modality: PSMA PET/CT | tracer: [68Ga]Ga-PSMA-11 | view: axial | PET matrix: 200×200
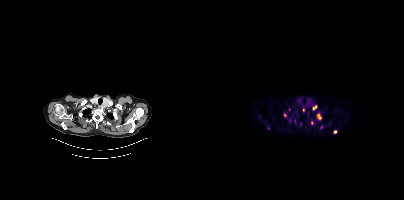
Coordinates are pixels of the whole 404×200 image, on the PET (right) panel. (showing 9 of 12 foci) PSMA-avid tumor lesion bounding boxes (x0, y0)-(x1, y1): (317, 113)-(320, 118); (294, 119)-(296, 123). Small PSMA-avid foci (2 to 4 PET voxels across) near (center x, center y): (314, 107); (300, 123); (290, 121); (321, 127); (335, 131); (284, 115); (268, 128).